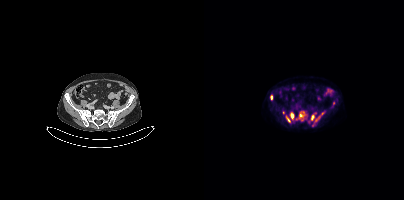
Paired axial CT (left) and PSMA PET (right), 18F tracer. PET matrix 200×200, 4.1 mm in-plane voxel size. Coordinates are pixels of the whole 404×200 image, on the PET (right) panel. (showing 8 of 10 foci) PSMA-avid tumor lesion bounding boxes (x0, y0)-(x1, y1): (299, 112)-(304, 118) / (290, 112)-(294, 119) / (311, 115)-(314, 120) / (286, 116)-(290, 122). Small PSMA-avid foci (2 to 4 PET voxels across) near (center x, center y): (271, 96) / (333, 103) / (283, 112) / (322, 113).